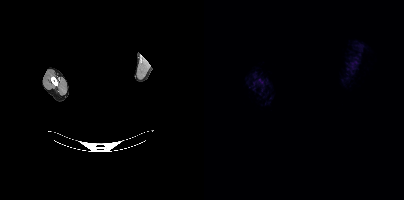
Findings: No PSMA-avid tumor lesions on this slice.
- facial anatomy redacted by setting a rectangular region of the head to black
- Two-panel axial: CT | PSMA PET, 68Ga tracer
- slice position z = -374 mm